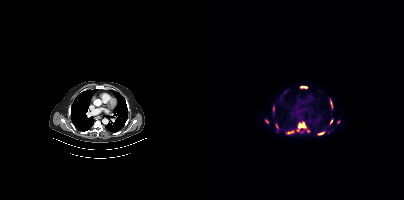
Coordinates are pixels of the whole 404×200 image, on the PET (right) panel. (showing 5 of 14 foci) PSMA-avid tumor lesion bounding boxes (x0,y0,x1,y1): [298,122,305,128] [318,131,324,135] [287,131,293,133]. Small PSMA-avid foci (2 to 4 PET voxels across) near (center x, center y): (331, 121) (301, 86). Two-panel axial: CT | PSMA PET, 18F-PSMA tracer. PET matrix 200×200, 4.1 mm in-plane voxel size.